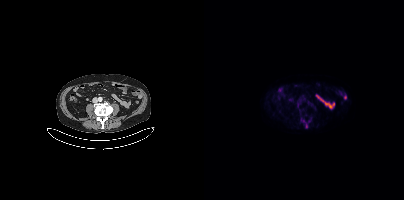
Findings: Only PSMA-avid lesion pieces thinner than 2 PET voxels on this slice (not listed).
Technique: Two-panel axial: CT | PSMA PET, [18F]PSMA-1007 tracer. acquired on Siemens Biograph mCT Flow 20. PET matrix 200×200, 4.1 mm in-plane voxel size.